- Left: CT. Right: PSMA PET, same axial level, 18F-PSMA tracer
- acquired on Siemens Biograph mCT Flow 20
- slice 348 of 397
- an anonymization step blacked out a rectangle over the head in this scan
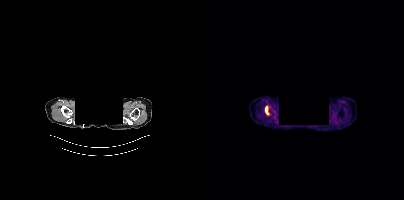
Findings: Coordinates are pixels of the whole 404×200 image, on the PET (right) panel. PSMA-avid tumor lesion bounding box (x1, y1, x2, y2): x1=266 y1=108 x2=267 y2=113.